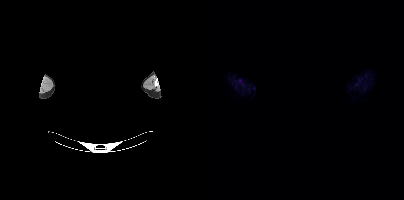
Findings: No PSMA-avid tumor lesions on this slice.
Technique: Left: CT. Right: PSMA PET, same axial level, 18F tracer. acquired on Siemens Biograph mCT Flow 20.
Note: De-identified by setting a box covering the face to black before release.